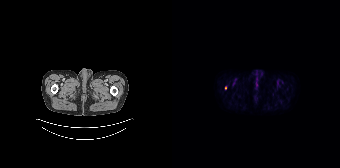
- Paired axial CT (left) and PSMA PET (right), 18F tracer
- acquired on Siemens Biograph 64-4R TruePoint
- PET matrix 168×168, 4.1 mm in-plane voxel size
Findings: Coordinates are pixels of the whole 340×168 image, on the PET (right) panel. Small PSMA-avid focus (2 to 4 PET voxels across) near (center x, center y): (225, 87).